Technique: Two-panel axial: CT | PSMA PET, 68Ga-PSMA tracer. acquired on GE Discovery 690. slice 113 of 263. PET matrix 256×256, 2.7 mm in-plane voxel size.
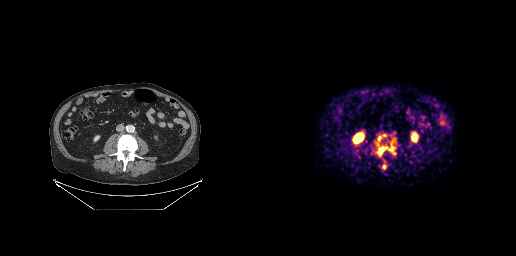
Findings: Coordinates are pixels of the whole 516×256 image, on the PET (right) panel. PSMA-avid tumor lesion bounding boxes (x0,y0,x1,y1): [376,139,395,155] [378,136,381,141] [382,164,386,169]. Small PSMA-avid focus (2 to 4 PET voxels across) near (center x, center y): (384, 135).